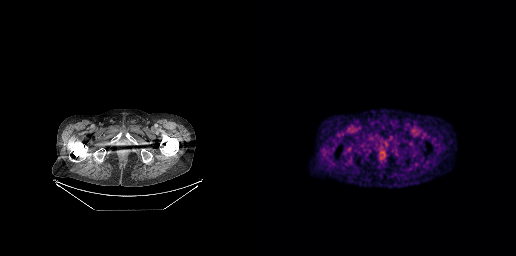
{"modality":"PSMA PET/CT","view":"axial","tracer":"18F","image_size":[516,256],"boxes_on":"pet_panel","coord_format":"x0,y0,x1,y1","psma_avid_lesions":false}